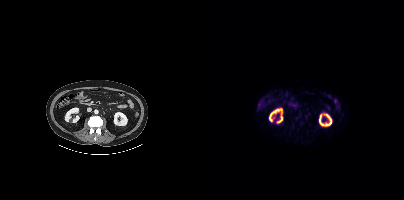
Negative for PSMA-avid disease on this slice.
modality: PSMA PET/CT | tracer: 18F | view: axial